- Left: CT. Right: PSMA PET, same axial level, [68Ga]Ga-PSMA-11 tracer
- slice 102 of 195
- PET matrix 168×168, 4.1 mm in-plane voxel size
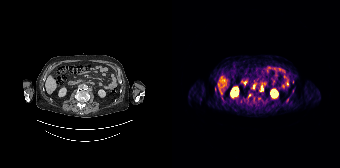
Findings: Coordinates are pixels of the whole 340×168 image, on the PET (right) panel. (showing 4 of 5 foci) PSMA-avid tumor lesion bounding box (x0, y0)-(x1, y1): (261, 86)-(263, 90). Small PSMA-avid foci (2 to 4 PET voxels across) near (center x, center y): (249, 94); (287, 99); (253, 86).